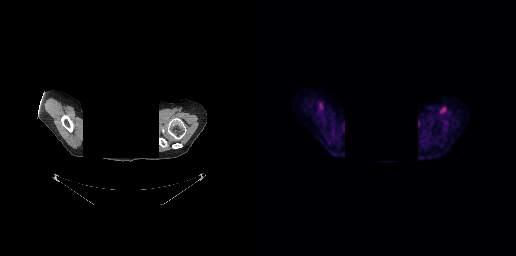
Left: CT. Right: PSMA PET, same axial level, 18F-PSMA tracer. Acquired on GE Discovery 690. A rectangle over the head was blacked out to remove identifiable facial features. Negative for PSMA-avid disease on this slice.